modality: PSMA PET/CT | tracer: 18F | view: axial | PET matrix: 200×200
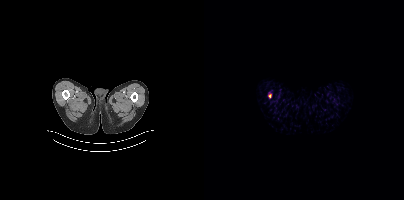
Coordinates are pixels of the whole 404×200 image, on the PET (right) panel. Small PSMA-avid focus (2 to 4 PET voxels across) near (center x, center y): (269, 95).